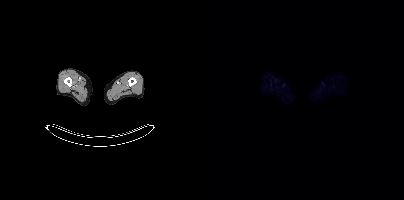
{"modality":"PSMA PET/CT","view":"axial","tracer":"18F","image_size":[404,200],"boxes_on":"pet_panel","coord_format":"x0,y0,x1,y1","psma_avid_lesions":false}